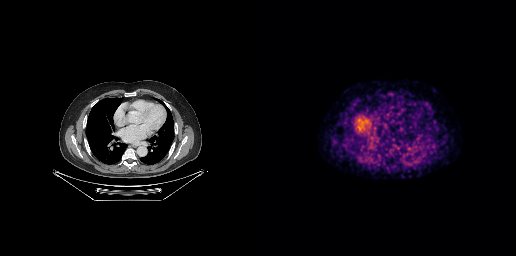
- Left: CT. Right: PSMA PET, same axial level, [68Ga]Ga-PSMA-11 tracer
- slice position z = -412 mm
Findings: Negative for PSMA-avid disease on this slice.